modality: PSMA PET/CT | tracer: 18F-PSMA | view: axial | PET matrix: 200×200
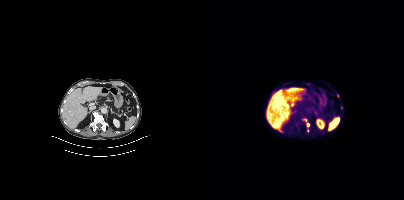
Coordinates are pixels of the whole 404×200 image, on the PET (right) panel. (showing 1 of 4 foci) Small PSMA-avid focus (2 to 4 PET voxels across) near (center x, center y): (308, 124).